Two-panel axial: CT | PSMA PET, 68Ga-PSMA tracer. Acquired on GE Discovery 690. Slice position z = -259 mm. PET matrix 256×256, 2.7 mm in-plane voxel size.
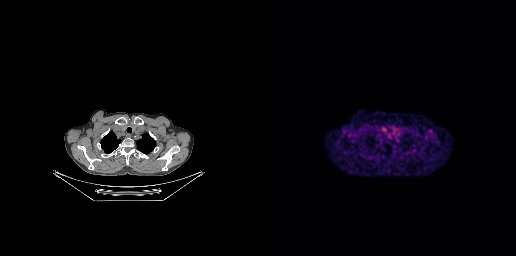
No tumor lesions annotated on this slice.